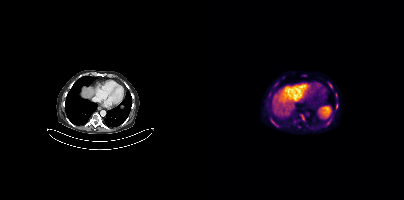
Findings: Coordinates are pixels of the whole 404×200 image, on the PET (right) panel. (showing 6 of 7 foci) PSMA-avid tumor lesion bounding boxes (x0,y0,x1,y1): [270,119,278,127] [300,114,304,120] [336,104,337,108]. Small PSMA-avid foci (2 to 4 PET voxels across) near (center x, center y): (304, 75) (330, 86) (330, 108).
- Two-panel axial: CT | PSMA PET, [18F]PSMA-1007 tracer
- acquired on Siemens Biograph mCT Flow 20
- slice 217 of 373
- PET matrix 200×200, 4.1 mm in-plane voxel size